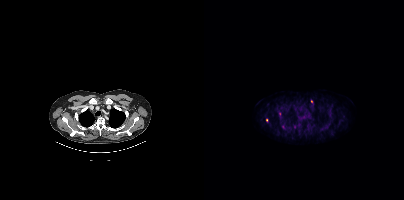
- Two-panel axial: CT | PSMA PET, 18F-PSMA tracer
- slice position z = -1049 mm
- PET matrix 200×200, 4.1 mm in-plane voxel size
Findings: Coordinates are pixels of the whole 404×200 image, on the PET (right) panel. Small PSMA-avid foci (2 to 4 PET voxels across) near (center x, center y): (311, 101) / (266, 120) / (279, 113).